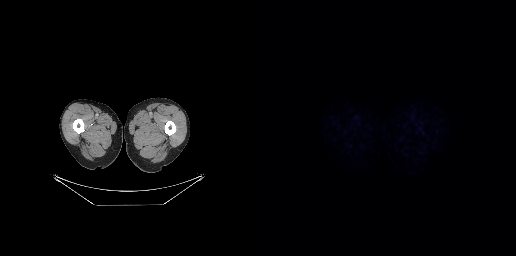
{"image_size":[516,256],"boxes_on":"pet_panel","coord_format":"x0,y0,x1,y1","psma_avid_lesions":false,"modality":"PSMA PET/CT","view":"axial","tracer":"18F-PSMA"}